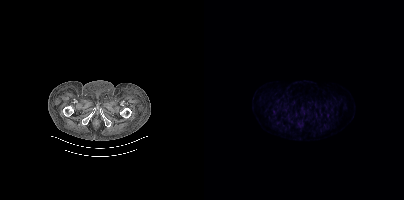
No PSMA-avid tumor lesions on this slice. Left: CT. Right: PSMA PET, same axial level, 18F tracer. Acquired on Siemens Biograph mCT Flow 20.